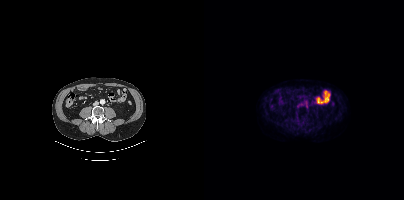
Technique: Two-panel axial: CT | PSMA PET, [18F]PSMA-1007 tracer.
Findings: No PSMA-avid tumor lesions on this slice.